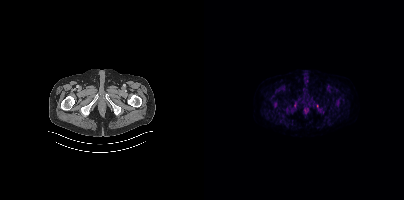
Left: CT. Right: PSMA PET, same axial level, 18F-PSMA tracer. Acquired on Siemens Biograph mCT Flow 20. Slice 50 of 454. PET matrix 200×200, 4.1 mm in-plane voxel size. This slice has no annotated PSMA-avid lesion.